- Left: CT. Right: PSMA PET, same axial level, 18F-PSMA tracer
- acquired on Siemens Biograph mCT Flow 20
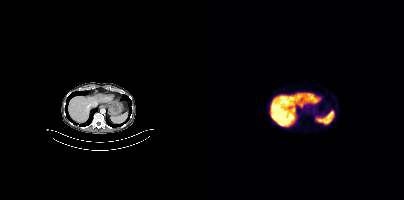
Findings: No PSMA-avid tumor lesions on this slice.